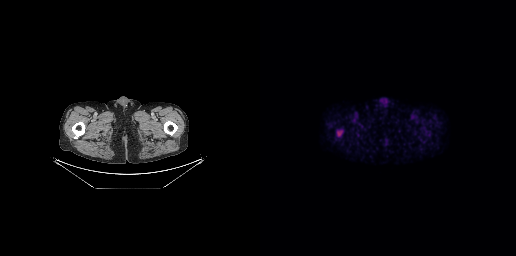
Coordinates are pixels of the whole 516×256 image, on the PET (right) panel. PSMA-avid tumor lesion bounding box (x1, y1, x2, y2): x1=336 y1=130 x2=342 y2=136.